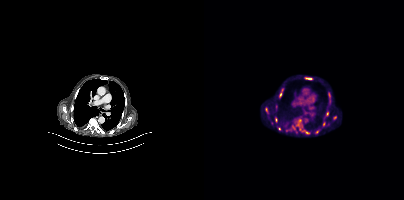
{"image_size":[404,200],"boxes_on":"pet_panel","coord_format":"x0,y0,x1,y1","partial":true,"lesion_bboxes":[[295,120,301,129],[280,87,284,93],[265,107,268,113],[275,117,277,122],[292,125,295,129]],"small_foci_centers":[[327,113],[335,117],[323,123],[276,106],[307,132]],"modality":"PSMA PET/CT","view":"axial","tracer":"18F-PSMA"}